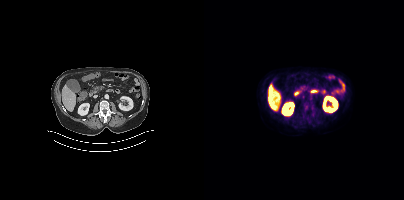
modality: PSMA PET/CT | tracer: 18F-PSMA | view: axial | PET matrix: 200×200
Coordinates are pixels of the whole 404×200 image, on the PET (right) panel. (showing 1 of 2 foci) Small PSMA-avid focus (2 to 4 PET voxels across) near (center x, center y): (304, 107).